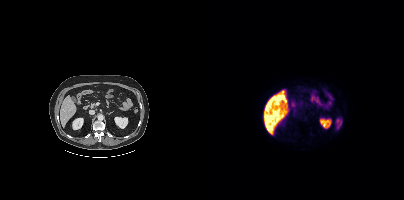
Technique: Paired axial CT (left) and PSMA PET (right), [18F]PSMA-1007 tracer. acquired on Siemens Biograph mCT Flow 20. slice position z = -1178 mm.
Findings: This slice has no annotated PSMA-avid lesion.